- Left: CT. Right: PSMA PET, same axial level, 68Ga-PSMA tracer
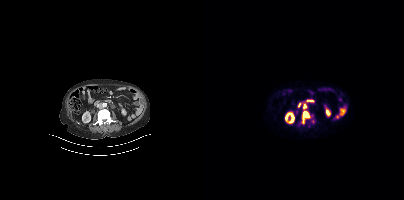
Findings: Coordinates are pixels of the whole 404×200 image, on the PET (right) panel. PSMA-avid tumor lesion bounding boxes (x0,y0,x1,y1): [301,111,310,124] [303,103,307,109].